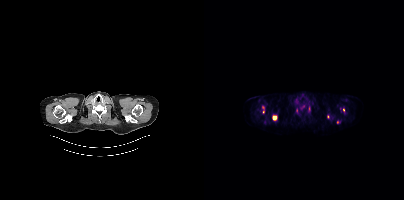
{"modality":"PSMA PET/CT","view":"axial","tracer":"18F","image_size":[404,200],"boxes_on":"pet_panel","coord_format":"x0,y0,x1,y1","partial":true,"lesion_bboxes":[[272,116,276,120]],"small_foci_centers":[[343,109]]}